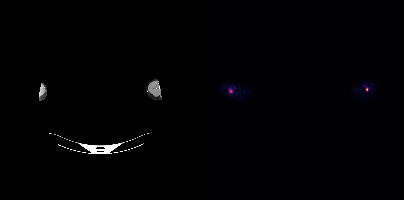
{"modality":"PSMA PET/CT","view":"axial","tracer":"[18F]PSMA-1007","image_size":[404,200],"boxes_on":"pet_panel","coord_format":"x0,y0,x1,y1","de-identification":"head region blanked (face removed)","lesion_bboxes":[],"small_foci_centers":[[230,90],[366,89]]}